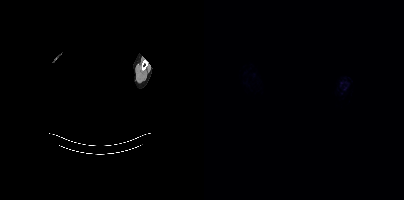
Findings: No tumor lesions annotated on this slice.
- Paired axial CT (left) and PSMA PET (right), [18F]PSMA-1007 tracer
- slice 391 of 401
- face de-identified by blanking a block of the head